Technique: Two-panel axial: CT | PSMA PET, 68Ga-PSMA tracer. slice 49 of 263. PET matrix 256×256, 2.7 mm in-plane voxel size.
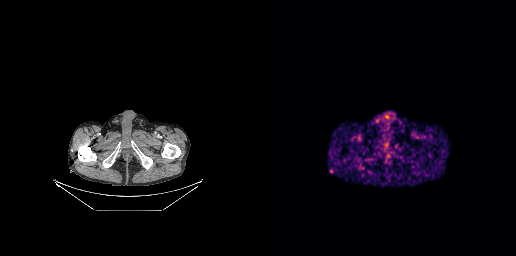
Findings: Negative for PSMA-avid disease on this slice.